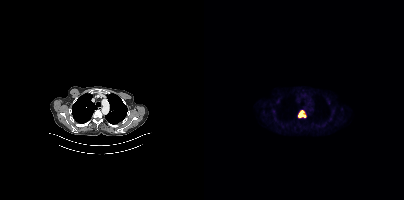
Findings: Coordinates are pixels of the whole 404×200 image, on the PET (right) panel. PSMA-avid tumor lesion bounding box (x1, y1, x2, y2): x1=298 y1=110 x2=306 y2=117.
- Two-panel axial: CT | PSMA PET, 18F-PSMA tracer
- PET matrix 200×200, 4.1 mm in-plane voxel size